Two-panel axial: CT | PSMA PET, [18F]PSMA-1007 tracer. Acquired on Siemens Biograph mCT Flow 20. Slice 28 of 387. PET matrix 200×200, 4.1 mm in-plane voxel size.
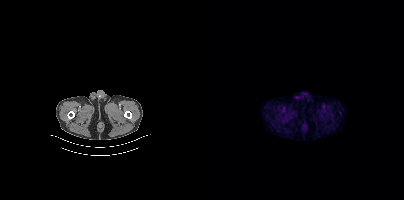
No tumor lesions annotated on this slice.